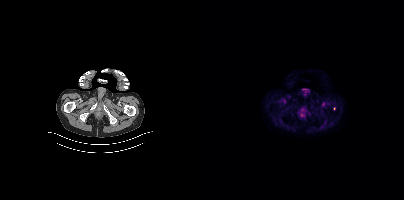
Only PSMA-avid lesion pieces thinner than 2 PET voxels on this slice (not listed).
modality: PSMA PET/CT | tracer: 18F | view: axial | PET matrix: 200×200